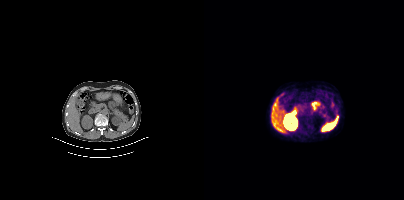
{"modality":"PSMA PET/CT","view":"axial","tracer":"[68Ga]Ga-PSMA-11","image_size":[404,200],"boxes_on":"pet_panel","coord_format":"x0,y0,x1,y1","psma_avid_lesions":false}